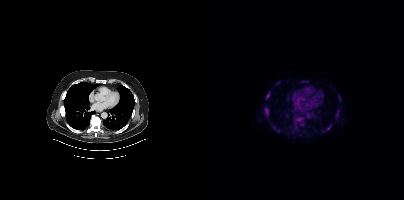
Technique: Paired axial CT (left) and PSMA PET (right), 18F-PSMA tracer. acquired on Siemens Biograph mCT Flow 20. slice position z = -947 mm.
Findings: Coordinates are pixels of the whole 404×200 image, on the PET (right) panel. PSMA-avid tumor lesion bounding boxes (x0, y0)-(x1, y1): (294, 114)-(302, 124) / (264, 106)-(269, 116) / (265, 92)-(269, 99) / (335, 111)-(339, 117) / (302, 80)-(306, 83) / (271, 125)-(275, 128). Small PSMA-avid foci (2 to 4 PET voxels across) near (center x, center y): (278, 130) / (328, 128) / (339, 95) / (339, 101).